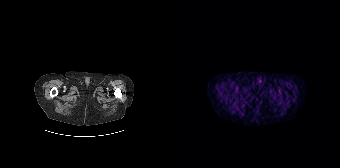
Two-panel axial: CT | PSMA PET, 68Ga-PSMA tracer. Acquired on Siemens Biograph 64-4R TruePoint. Slice 40 of 195. PET matrix 168×168, 4.1 mm in-plane voxel size. No tumor lesions annotated on this slice.